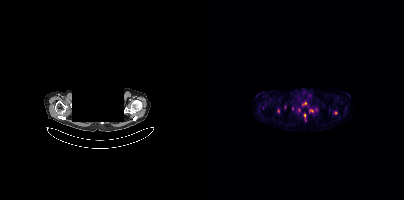
Coordinates are pixels of the whole 404×200 image, on the PET (right) panel. PSMA-avid tumor lesion bounding boxes (partial; 2 more foci not listed):
| # | x0 | y0 | x1 | y1 |
|---|---|---|---|---|
| 1 | 309 | 109 | 313 | 112 |
| 2 | 302 | 102 | 306 | 105 |
Small PSMA-avid foci (2 to 4 PET voxels across) near (center x, center y): (292, 108); (304, 115); (278, 111); (335, 112).
The face region was removed for patient privacy by blanking a rectangle over the head. Paired axial CT (left) and PSMA PET (right), 18F tracer.